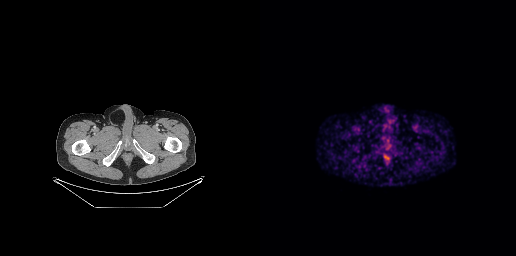
No PSMA-avid tumor lesions on this slice.